modality: PSMA PET/CT | tracer: [18F]PSMA-1007 | view: axial | PET matrix: 200×200 | de-identification: privacy mask over head
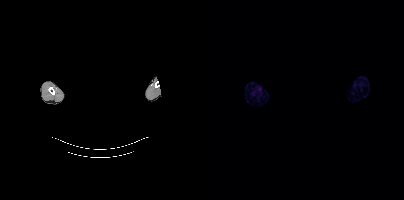
Negative for PSMA-avid disease on this slice.